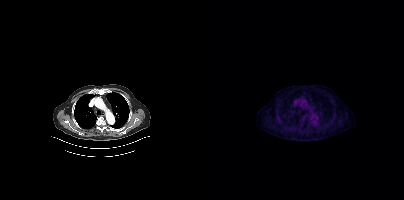
modality: PSMA PET/CT | tracer: 18F | view: axial | PET matrix: 200×200
Coordinates are pixels of the whole 404×200 image, on the PET (right) panel. Small PSMA-avid focus (2 to 4 PET voxels across) near (center x, center y): (303, 118).